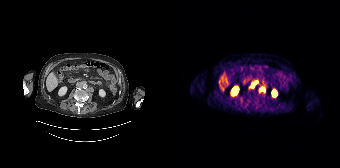
Coordinates are pixels of the whole 340×168 image, on the PET (right) panel. (showing 2 of 3 foci) PSMA-avid tumor lesion bounding box (x0, y0)-(x1, y1): (251, 81)-(257, 87). Small PSMA-avid focus (2 to 4 PET voxels across) near (center x, center y): (263, 89).